modality: PSMA PET/CT | tracer: 18F | view: axial
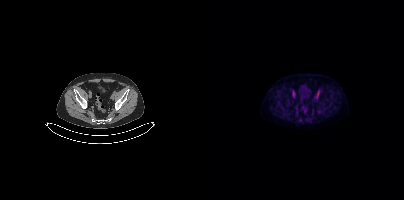
No tumor lesions annotated on this slice.